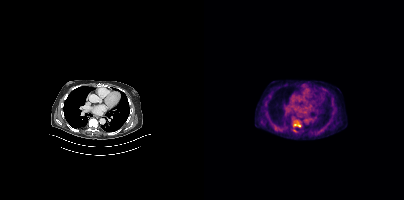
Findings: Coordinates are pixels of the whole 404×200 image, on the PET (right) panel. PSMA-avid tumor lesion bounding box (x0, y0)-(x1, y1): (296, 123)-(300, 127).
- Two-panel axial: CT | PSMA PET, 18F tracer
- PET matrix 200×200, 4.1 mm in-plane voxel size